Technique: Two-panel axial: CT | PSMA PET, [68Ga]Ga-PSMA-11 tracer. acquired on Siemens Biograph 64-4R TruePoint. slice position z = -1196 mm.
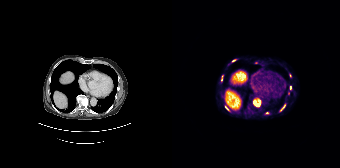
Findings: Coordinates are pixels of the whole 340×168 image, on the PET (right) panel. (showing 9 of 10 foci) PSMA-avid tumor lesion bounding boxes (x1, y1, x2, y2): x1=253 y1=100 x2=260 y2=106 / x1=280 y1=104 x2=285 y2=111 / x1=225 y1=106 x2=228 y2=110 / x1=221 y1=76 x2=222 y2=81. Small PSMA-avid foci (2 to 4 PET voxels across) near (center x, center y): (290, 87) / (256, 62) / (267, 112) / (288, 93) / (233, 60).